Paired axial CT (left) and PSMA PET (right), 18F-PSMA tracer.
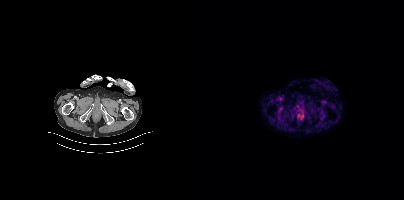
No tumor lesions annotated on this slice.